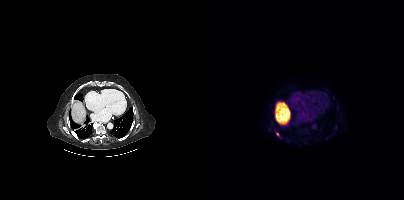
modality: PSMA PET/CT | tracer: 18F | view: axial
Coordinates are pixels of the whole 404×200 image, on the PET (right) panel. (showing 1 of 3 foci) PSMA-avid tumor lesion bounding box (x0,y0,x1,y1): [276,132,279,136].